Left: CT. Right: PSMA PET, same axial level, [68Ga]Ga-PSMA-11 tracer. Acquired on Siemens Biograph 64-4R TruePoint.
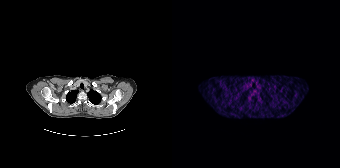
No tumor lesions annotated on this slice.